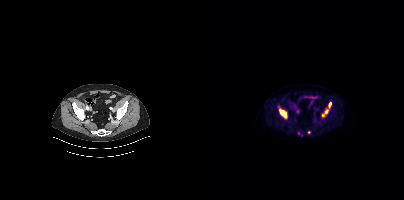
Coordinates are pixels of the whole 404×200 image, on the PET (right) panel. (showing 3 of 4 foci) PSMA-avid tumor lesion bounding boxes (x0, y0)-(x1, y1): (279, 109)-(287, 118) / (322, 102)-(331, 116). Small PSMA-avid focus (2 to 4 PET voxels across) near (center x, center y): (298, 133). Left: CT. Right: PSMA PET, same axial level, [18F]PSMA-1007 tracer. Acquired on Siemens Biograph mCT Flow 20. Slice position z = -1475 mm.